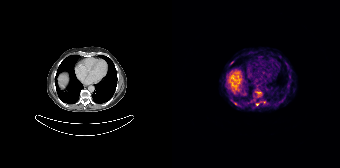
{"modality":"PSMA PET/CT","view":"axial","tracer":"[68Ga]Ga-PSMA-11","image_size":[340,168],"boxes_on":"pet_panel","coord_format":"x0,y0,x1,y1","partial":true,"lesion_bboxes":[[233,102,237,105]],"small_foci_centers":[[231,62],[257,104],[289,76]]}